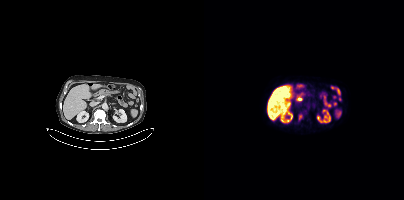
Coordinates are pixels of the whole 404×200 image, on the PET (right) panel. PSMA-avid tumor lesion bounding box (x0,y0,x1,y1): [299,114,302,120].